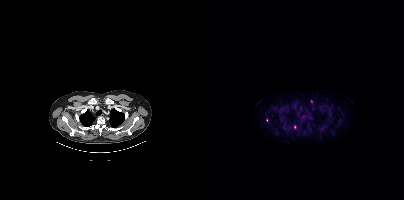
modality: PSMA PET/CT | tracer: 18F | view: axial
Coordinates are pixels of the whole 404×200 image, on the PET (right) panel. (showing 2 of 3 foci) Small PSMA-avid foci (2 to 4 PET voxels across) near (center x, center y): (294, 126); (311, 101).